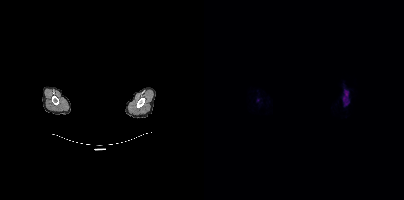
Paired axial CT (left) and PSMA PET (right), 18F tracer. Acquired on Siemens Biograph mCT Flow 20. Slice 370 of 387. A rectangle over the head was blacked out to remove identifiable facial features. Coordinates are pixels of the whole 404×200 image, on the PET (right) panel. (showing 1 of 2 foci) PSMA-avid tumor lesion bounding box (x0, y0)-(x1, y1): (343, 90)-(348, 105).